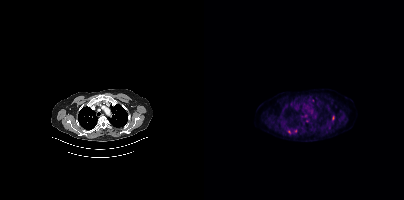
{"modality":"PSMA PET/CT","view":"axial","tracer":"18F","image_size":[404,200],"boxes_on":"pet_panel","coord_format":"x0,y0,x1,y1","partial":true,"lesion_bboxes":[[288,130,291,134]],"small_foci_centers":[[333,117],[307,120],[295,131]]}